- Paired axial CT (left) and PSMA PET (right), [68Ga]Ga-PSMA-11 tracer
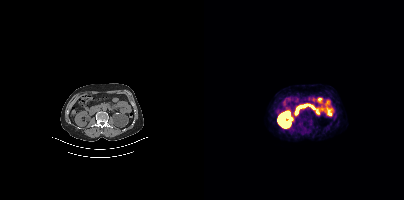
Findings: No tumor lesions annotated on this slice.